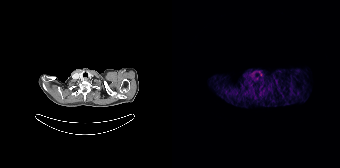
Findings: Negative for PSMA-avid disease on this slice.
- Paired axial CT (left) and PSMA PET (right), 68Ga tracer
- acquired on Siemens Biograph 64-4R TruePoint
- slice 166 of 195
- PET matrix 168×168, 4.1 mm in-plane voxel size